An anonymization step blacked out a rectangle over the head in this scan. Paired axial CT (left) and PSMA PET (right), [18F]PSMA-1007 tracer. Slice position z = -532 mm. PET matrix 168×168, 4.1 mm in-plane voxel size.
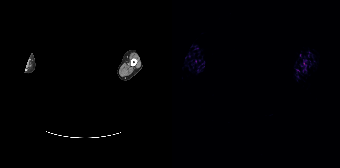
No tumor lesions annotated on this slice.